Paired axial CT (left) and PSMA PET (right), [18F]PSMA-1007 tracer. Slice 187 of 263. PET matrix 256×256, 2.7 mm in-plane voxel size.
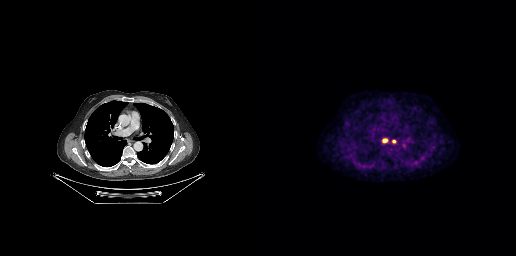
Coordinates are pixels of the whole 516×256 image, on the PET (right) panel. PSMA-avid tumor lesion bounding box (x0,y0,x1,y1): [383,139,387,142]. Small PSMA-avid focus (2 to 4 PET voxels across) near (center x, center y): (394, 141).